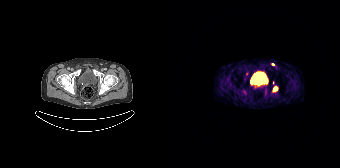
{"image_size":[340,168],"boxes_on":"pet_panel","coord_format":"x0,y0,x1,y1","partial":true,"lesion_bboxes":[[273,87,277,91]],"small_foci_centers":[[273,64]],"modality":"PSMA PET/CT","view":"axial","tracer":"68Ga"}